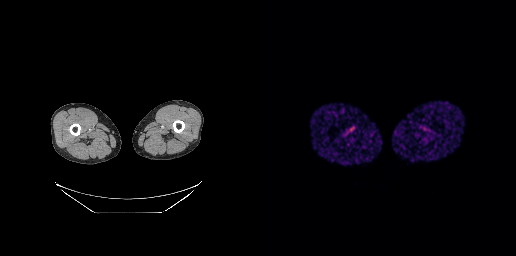
modality: PSMA PET/CT | tracer: 68Ga | view: axial
This slice has no annotated PSMA-avid lesion.